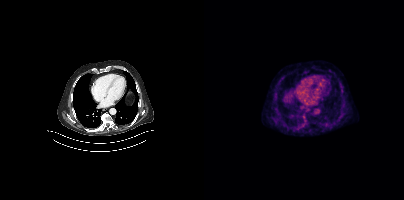
Negative for PSMA-avid disease on this slice. Two-panel axial: CT | PSMA PET, 18F-PSMA tracer. Acquired on Siemens Biograph mCT Flow 20. Slice position z = 1208 mm.